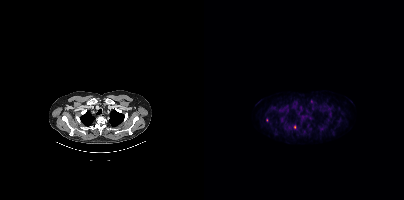
modality: PSMA PET/CT | tracer: 18F-PSMA | view: axial
Coordinates are pixels of the whole 404×200 image, on the PET (right) panel. (showing 1 of 2 foci) Small PSMA-avid focus (2 to 4 PET voxels across) near (center x, center y): (294, 126).